Two-panel axial: CT | PSMA PET, 68Ga-PSMA tracer. Acquired on Siemens Biograph 64-4R TruePoint.
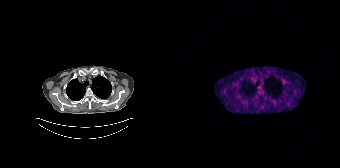
No PSMA-avid tumor lesions on this slice.